Left: CT. Right: PSMA PET, same axial level, 18F tracer.
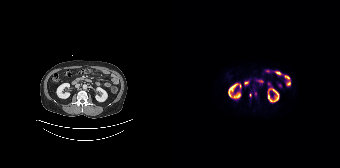
Coordinates are pixels of the whole 340×168 image, on the PET (right) panel. Small PSMA-avid foci (2 to 4 PET voxels across) near (center x, center y): (250, 95) | (255, 93).